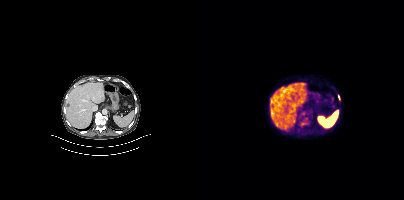
Coordinates are pixels of the whole 404×200 image, on the PET (right) panel. PSMA-avid tumor lesion bounding boxes (x0,y0,x1,y1): [301,122,306,125]; [338,95,339,99]. Left: CT. Right: PSMA PET, same axial level, [18F]PSMA-1007 tracer. Acquired on Siemens Biograph mCT Flow 20. Slice position z = -636 mm. PET matrix 200×200, 4.1 mm in-plane voxel size.